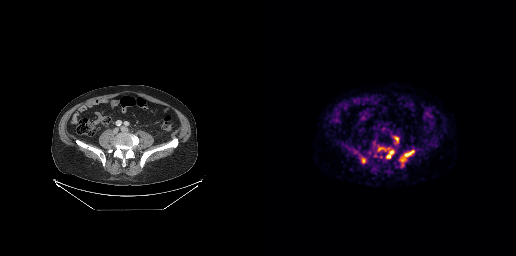
modality: PSMA PET/CT | tracer: [68Ga]Ga-PSMA-11 | view: axial | PET matrix: 256×256
Coordinates are pixels of the whole 516×256 image, on the PET (right) panel. PSMA-avid tumor lesion bounding boxes (x0,y0,x1,y1): [386,150,393,158] [404,150,414,156] [395,137,398,141] [401,158,405,161] [379,148,383,150]. Small PSMA-avid focus (2 to 4 PET voxels across) near (center x, center y): (363, 160).